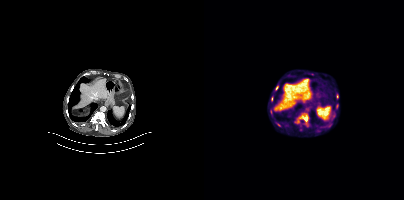
{"modality":"PSMA PET/CT","view":"axial","tracer":"[18F]PSMA-1007","image_size":[404,200],"boxes_on":"pet_panel","coord_format":"x0,y0,x1,y1","lesion_bboxes":[[297,114,306,123]],"small_foci_centers":[[329,125]]}